Technique: Two-panel axial: CT | PSMA PET, [18F]PSMA-1007 tracer. slice 95 of 263. PET matrix 256×256, 2.7 mm in-plane voxel size.
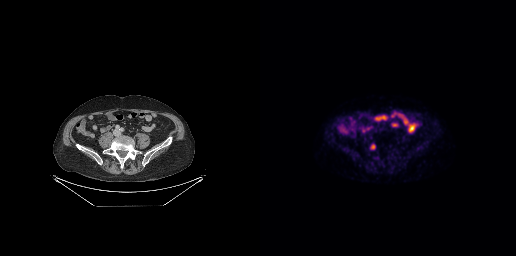
Findings: Coordinates are pixels of the whole 516×256 image, on the PET (right) panel. PSMA-avid tumor lesion bounding box (x0, y0)-(x1, y1): (371, 144)-(375, 149).